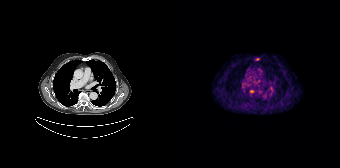
Coordinates are pixels of the whole 340×168 image, on the PET (right) panel. Small PSMA-avid focus (2 to 4 PET voxels across) near (center x, center y): (251, 91).
modality: PSMA PET/CT | tracer: [68Ga]Ga-PSMA-11 | view: axial | PET matrix: 168×168